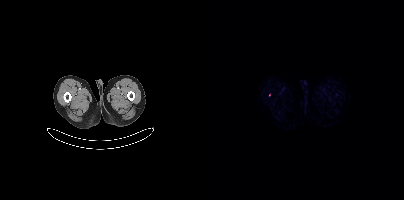
Coordinates are pixels of the whole 404×200 image, on the PET (right) panel. Small PSMA-avid focus (2 to 4 PET voxels across) near (center x, center y): (269, 95). Paired axial CT (left) and PSMA PET (right), 18F tracer. Acquired on Siemens Biograph mCT Flow 20. Slice 10 of 407.